Paired axial CT (left) and PSMA PET (right), 18F-PSMA tracer. Slice position z = -649 mm.
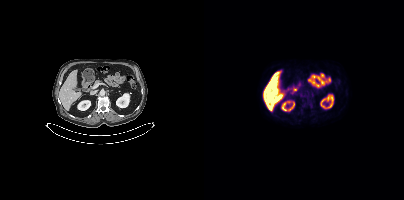
No PSMA-avid tumor lesions on this slice.